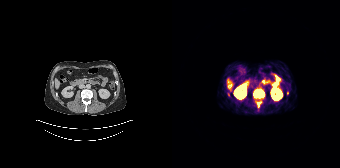
{"modality":"PSMA PET/CT","view":"axial","tracer":"68Ga-PSMA","image_size":[340,168],"boxes_on":"pet_panel","coord_format":"x0,y0,x1,y1","lesion_bboxes":[[253,89,264,97],[257,102,260,106],[227,92,229,96]],"small_foci_centers":[[287,92]]}